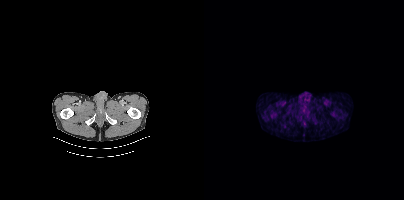
modality: PSMA PET/CT | tracer: 18F | view: axial
Coordinates are pixels of the whole 404×200 image, on the PET (right) panel. Small PSMA-avid focus (2 to 4 PET voxels across) near (center x, center y): (271, 115).